- Two-panel axial: CT | PSMA PET, 18F tracer
- slice 26 of 381
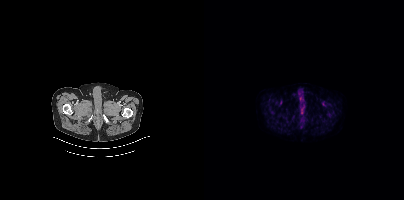
Findings: Negative for PSMA-avid disease on this slice.